modality: PSMA PET/CT | tracer: 68Ga-PSMA | view: axial | PET matrix: 168×168
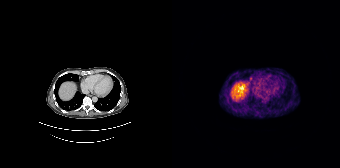
Negative for PSMA-avid disease on this slice.